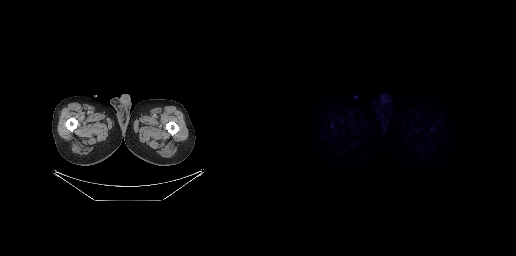
modality: PSMA PET/CT | tracer: [18F]PSMA-1007 | view: axial | PET matrix: 256×256
No tumor lesions annotated on this slice.